- Two-panel axial: CT | PSMA PET, 18F tracer
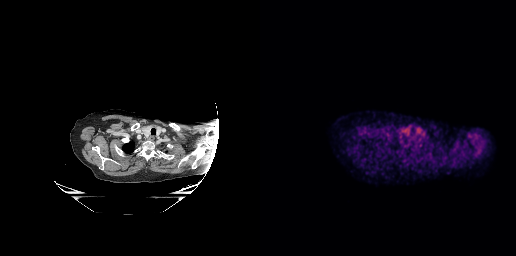
Findings: This slice has no annotated PSMA-avid lesion.